Technique: Left: CT. Right: PSMA PET, same axial level, [68Ga]Ga-PSMA-11 tracer. acquired on Siemens Biograph 64-4R TruePoint. PET matrix 168×168, 4.1 mm in-plane voxel size.
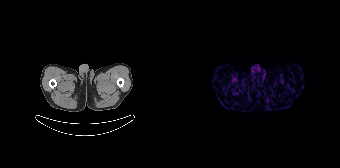
Findings: Negative for PSMA-avid disease on this slice.